modality: PSMA PET/CT | tracer: 18F | view: axial
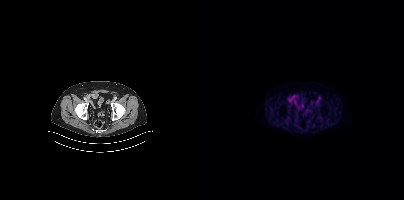
Coordinates are pixels of the whole 404×200 image, on the PET (right) panel. Small PSMA-avid focus (2 to 4 PET voxels across) near (center x, center y): (290, 99).